Left: CT. Right: PSMA PET, same axial level, 18F tracer. Slice 162 of 263. PET matrix 256×256, 2.7 mm in-plane voxel size.
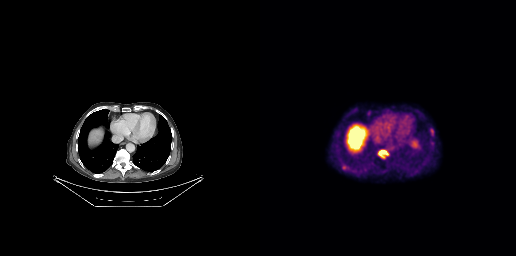
Coordinates are pixels of the whole 516×256 image, on the PET (right) panel. PSMA-avid tumor lesion bounding boxes:
| # | x0 | y0 | x1 | y1 |
|---|---|---|---|---|
| 1 | 379 | 151 | 385 | 154 |
Small PSMA-avid focus (2 to 4 PET voxels across) near (center x, center y): (344, 167).